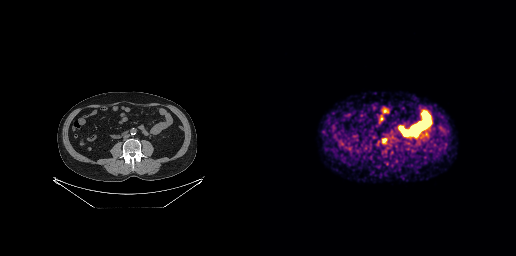
{"modality":"PSMA PET/CT","view":"axial","tracer":"68Ga","image_size":[516,256],"boxes_on":"pet_panel","coord_format":"x0,y0,x1,y1","lesion_bboxes":[],"small_foci_centers":[[384,140]]}